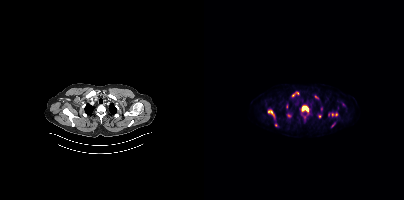
Technique: Left: CT. Right: PSMA PET, same axial level, [18F]PSMA-1007 tracer. slice 342 of 429. PET matrix 200×200, 4.1 mm in-plane voxel size.
Findings: Coordinates are pixels of the whole 404×200 image, on the PET (right) panel. (showing 10 of 14 foci) PSMA-avid tumor lesion bounding boxes (x1, y1, x2, y2): x1=268 y1=110 x2=274 y2=117; x1=302 y1=106 x2=308 y2=110. Small PSMA-avid foci (2 to 4 PET voxels across) near (center x, center y): (317, 98); (293, 95); (319, 116); (286, 105); (275, 125); (304, 117); (321, 108); (336, 114).